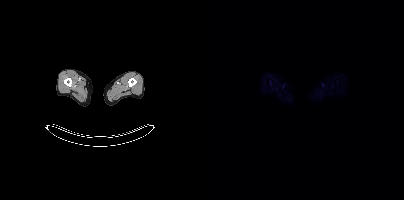
Negative for PSMA-avid disease on this slice. Two-panel axial: CT | PSMA PET, 18F tracer. Slice position z = -1153 mm. PET matrix 200×200, 4.1 mm in-plane voxel size.